Two-panel axial: CT | PSMA PET, 18F-PSMA tracer. PET matrix 200×200, 4.1 mm in-plane voxel size.
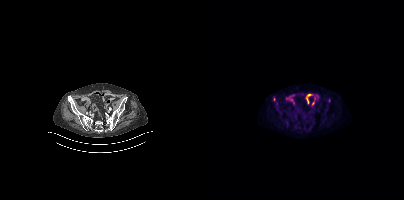
Coordinates are pixels of the whole 404×200 image, on the PET (right) panel. (showing 2 of 3 foci) Small PSMA-avid foci (2 to 4 PET voxels across) near (center x, center y): (274, 99); (276, 107).